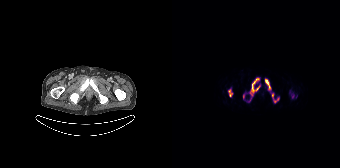
Left: CT. Right: PSMA PET, same axial level, 18F tracer. Coordinates are pixels of the whole 340×168 image, on the PET (right) panel. PSMA-avid tumor lesion bounding boxes (x1, y1, x2, y2): x1=249 y1=78 x2=260 y2=100 | x1=265 y1=79 x2=271 y2=90 | x1=271 y1=93 x2=279 y2=103 | x1=228 y1=89 x2=232 y2=97 | x1=289 y1=90 x2=294 y2=98 | x1=243 y1=94 x2=244 y2=98. Small PSMA-avid focus (2 to 4 PET voxels across) near (center x, center y): (296, 96).